redaction: head region blacked out before release | modality: PSMA PET/CT | tracer: 18F-PSMA | view: axial
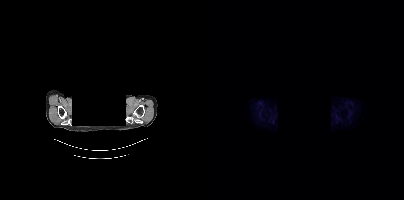
This slice has no annotated PSMA-avid lesion.